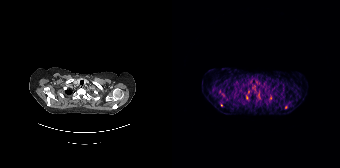
Findings: Coordinates are pixels of the whole 340×168 image, on the PET (right) panel. (showing 2 of 3 foci) Small PSMA-avid foci (2 to 4 PET voxels across) near (center x, center y): (286, 107) / (221, 104).
- Two-panel axial: CT | PSMA PET, [68Ga]Ga-PSMA-11 tracer
- acquired on Siemens Biograph 64-4R TruePoint
- slice position z = -1002 mm
- PET matrix 168×168, 4.1 mm in-plane voxel size